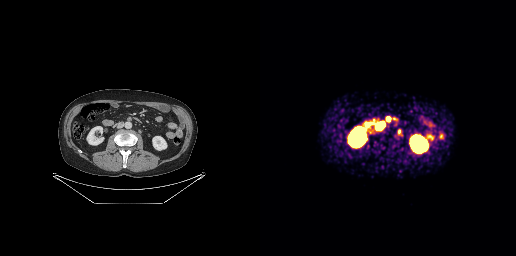
modality: PSMA PET/CT | tracer: 68Ga-PSMA | view: axial | PET matrix: 256×256
Coordinates are pixels of the whole 516×256 image, on the PET (right) panel. PSMA-avid tumor lesion bounding boxes (x0,y0,x1,y1): [376,122,384,129] [387,117,390,121]. Small PSMA-avid focus (2 to 4 PET voxels across) near (center x, center y): (399, 131).